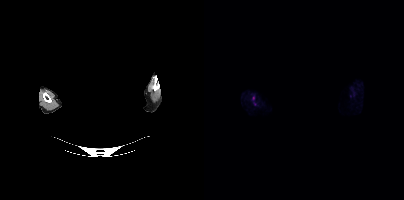
Head region blanked for anonymization (face removed).
Coordinates are pixels of the whole 404×200 image, on the PET (right) panel. Small PSMA-avid focus (2 to 4 PET voxels across) near (center x, center y): (254, 104).